Technique: Paired axial CT (left) and PSMA PET (right), 18F tracer. acquired on Siemens Biograph mCT Flow 20. slice 269 of 383. PET matrix 200×200, 4.1 mm in-plane voxel size.
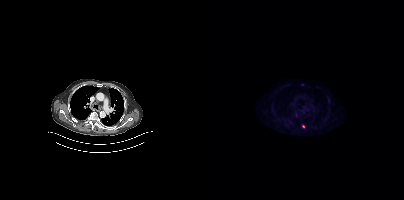
Findings: Coordinates are pixels of the whole 404×200 image, on the PET (right) panel. (showing 1 of 3 foci) Small PSMA-avid focus (2 to 4 PET voxels across) near (center x, center y): (303, 126).